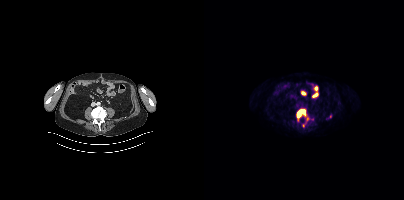
Paired axial CT (left) and PSMA PET (right), 18F-PSMA tracer.
Coordinates are pixels of the whole 404×200 image, on the PET (right) panel. PSMA-avid tumor lesion bounding boxes:
| # | x0 | y0 | x1 | y1 |
|---|---|---|---|---|
| 1 | 297 | 109 | 306 | 119 |
Small PSMA-avid foci (2 to 4 PET voxels across) near (center x, center y): (303, 125); (307, 118).